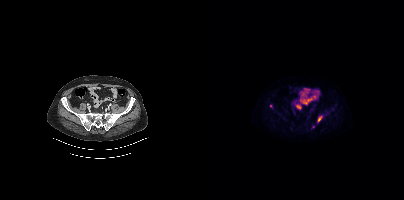
Coordinates are pixels of the whole 404×200 image, on the PET (right) panel. (showing 2 of 3 foci) PSMA-avid tumor lesion bounding box (x1, y1, x2, y2): x1=318 y1=116 x2=322 y2=121. Small PSMA-avid focus (2 to 4 PET voxels across) near (center x, center y): (270, 106).